Paired axial CT (left) and PSMA PET (right), 18F tracer. Acquired on Siemens Biograph mCT Flow 20. PET matrix 200×200, 4.1 mm in-plane voxel size.
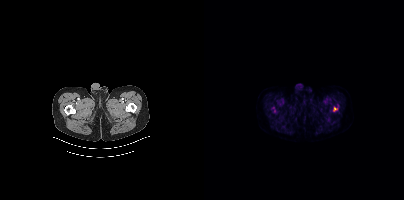
Coordinates are pixels of the whole 404×200 image, on the PET (right) panel. PSMA-avid tumor lesion bounding box (x0,y0,x1,y1): [333,107,337,111].